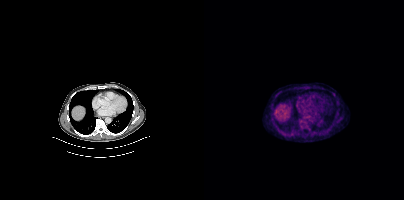
{"modality":"PSMA PET/CT","view":"axial","tracer":"18F","image_size":[404,200],"boxes_on":"pet_panel","coord_format":"x0,y0,x1,y1","lesion_bboxes":[],"small_foci_centers":[[302,120]]}